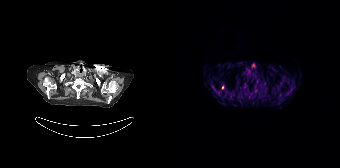
Coordinates are pixels of the whole 340×168 image, on the PET (right) panel. PSMA-avid tumor lesion bounding box (x1, y1, x2, y2): x1=222 y1=85 x2=224 y2=89.